modality: PSMA PET/CT | tracer: 68Ga | view: axial | PET matrix: 200×200
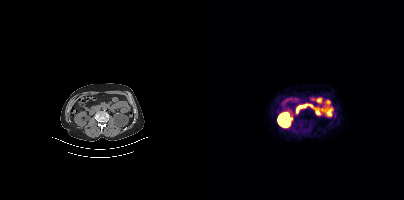
No PSMA-avid tumor lesions on this slice.